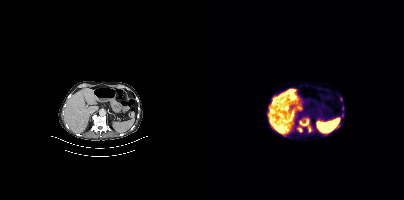
modality: PSMA PET/CT | tracer: 18F-PSMA | view: axial
Coordinates are pixels of the whole 404×200 image, on the PET (right) panel. PSMA-avid tumor lesion bounding boxes (x0,y0,x1,y1): [299,118,311,131], [297,127,302,132].